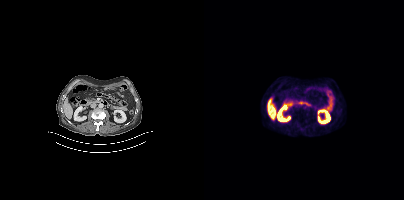
{"image_size":[404,200],"boxes_on":"pet_panel","coord_format":"x0,y0,x1,y1","psma_avid_lesions":false,"modality":"PSMA PET/CT","view":"axial","tracer":"18F"}